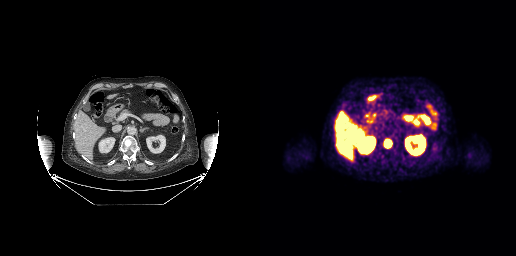
modality: PSMA PET/CT | tracer: 18F-PSMA | view: axial | PET matrix: 256×256
Coordinates are pixels of the whole 516×256 image, on the PET (right) panel. PSMA-avid tumor lesion bounding box (x1, y1, x2, y2): x1=383 y1=138 x2=392 y2=148.